modality: PSMA PET/CT | tracer: 18F | view: axial | PET matrix: 200×200
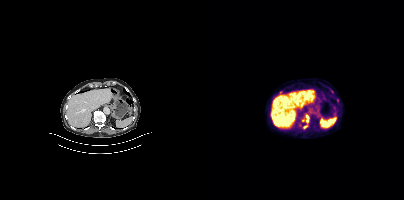
Coordinates are pixels of the whole 404×200 image, on the PET (right) panel. PSMA-avid tumor lesion bounding box (x0, y0)-(x1, y1): (306, 115)-(308, 122). Small PSMA-avid focus (2 to 4 PET voxels across) near (center x, center y): (305, 126).